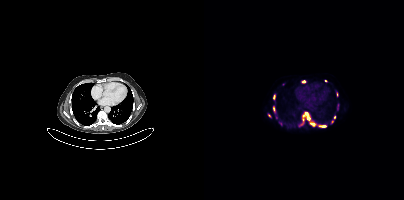
Coordinates are pixels of the whole 404×200 image, on the PET (right) panel. (showing 13 of 16 foci) PSMA-avid tumor lesion bounding boxes (x0, y0)-(x1, y1): (302, 112)-(309, 119) | (320, 125)-(326, 127) | (310, 123)-(314, 125) | (273, 95)-(275, 99) | (337, 92)-(338, 96). Small PSMA-avid foci (2 to 4 PET voxels across) near (center x, center y): (280, 123) | (300, 124) | (273, 108) | (334, 117) | (269, 115) | (325, 80) | (303, 81) | (332, 121). Two-panel axial: CT | PSMA PET, 18F-PSMA tracer. PET matrix 200×200, 4.1 mm in-plane voxel size.